Left: CT. Right: PSMA PET, same axial level, [18F]PSMA-1007 tracer. Acquired on Siemens Biograph mCT Flow 20. PET matrix 200×200, 4.1 mm in-plane voxel size.
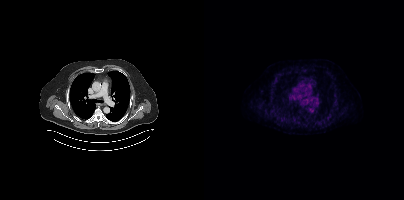
Coordinates are pixels of the whole 404×200 image, on the PET (right) panel. Small PSMA-avid focus (2 to 4 PET voxels across) near (center x, center y): (332, 111).